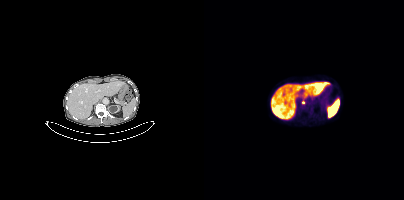
Technique: Two-panel axial: CT | PSMA PET, [18F]PSMA-1007 tracer. acquired on Siemens Biograph mCT Flow 20. PET matrix 200×200, 4.1 mm in-plane voxel size.
Findings: Coordinates are pixels of the whole 404×200 image, on the PET (right) panel. Small PSMA-avid focus (2 to 4 PET voxels across) near (center x, center y): (303, 102).